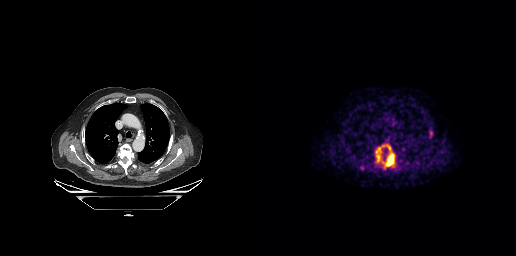
Coordinates are pixels of the whole 516×256 image, on the PET (right) panel. PSMA-avid tumor lesion bounding box (x0,y0,x1,y1): [375,144,395,167]. Small PSMA-avid focus (2 to 4 PET voxels across) near (center x, center y): (430, 133).
modality: PSMA PET/CT | tracer: 68Ga | view: axial